modality: PSMA PET/CT | tracer: 18F | view: axial
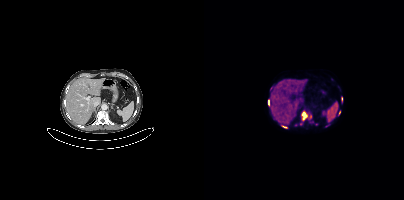
Coordinates are pixels of the whole 404×200 image, on the PET (right) panel. PSMA-avid tumor lesion bounding boxes (x1, y1, x2, y2): x1=301 y1=114 x2=307 y2=121 | x1=268 y1=100 x2=269 y2=105 | x1=325 y1=124 x2=329 y2=127 | x1=281 y1=125 x2=286 y2=128 | x1=341 y1=98 x2=342 y2=102. Small PSMA-avid foci (2 to 4 PET voxels across) near (center x, center y): (310, 116) | (300, 123) | (271, 88) | (339, 112).